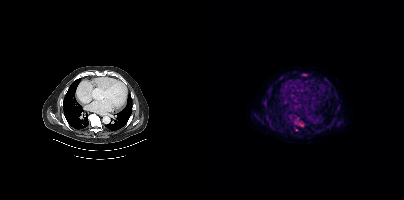
Paired axial CT (left) and PSMA PET (right), [18F]PSMA-1007 tracer. Acquired on Siemens Biograph mCT Flow 20. PET matrix 200×200, 4.1 mm in-plane voxel size.
Coordinates are pixels of the whole 404×200 image, on the PET (right) panel. PSMA-avid tumor lesion bounding boxes:
| # | x0 | y0 | x1 | y1 |
|---|---|---|---|---|
| 1 | 302 | 73 | 307 | 76 |
| 2 | 299 | 122 | 303 | 126 |
Small PSMA-avid focus (2 to 4 PET voxels across) near (center x, center y): (296, 129).